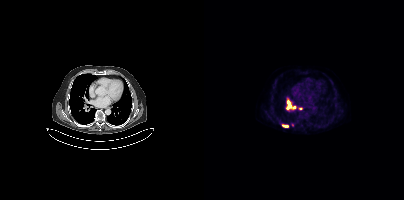
Coordinates are pixels of the whole 404×200 image, on the PET (right) panel. PSMA-avid tumor lesion bounding box (x1, y1, x2, y2): x1=283 y1=125 x2=288 y2=127. Small PSMA-avid foci (2 to 4 PET voxels across) near (center x, center y): (293, 107) | (300, 108).